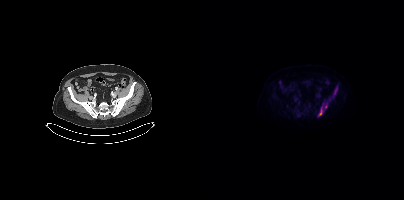
- Two-panel axial: CT | PSMA PET, [18F]PSMA-1007 tracer
- acquired on Siemens Biograph mCT Flow 20
Findings: Coordinates are pixels of the whole 404×200 image, on the PET (right) panel. PSMA-avid tumor lesion bounding box (x0, y0)-(x1, y1): (318, 107)-(322, 116). Small PSMA-avid focus (2 to 4 PET voxels across) near (center x, center y): (326, 106).